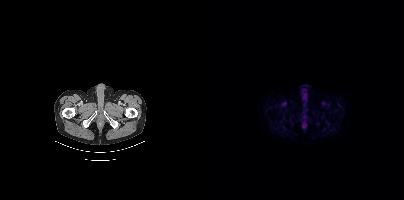
{"modality":"PSMA PET/CT","view":"axial","tracer":"18F-PSMA","image_size":[404,200],"boxes_on":"pet_panel","coord_format":"x0,y0,x1,y1","psma_avid_lesions":false}